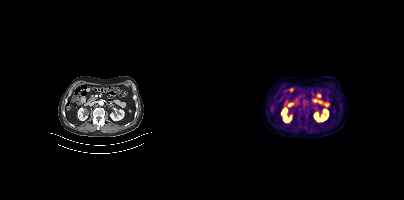
Findings: No PSMA-avid tumor lesions on this slice.
Technique: Left: CT. Right: PSMA PET, same axial level, 18F tracer. PET matrix 200×200, 4.1 mm in-plane voxel size.